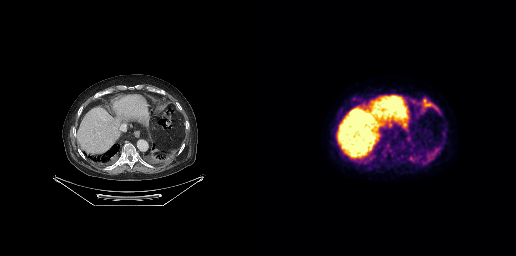
Findings: Coordinates are pixels of the whole 516×256 image, on the PET (right) panel. PSMA-avid tumor lesion bounding boxes (x0, y0)-(x1, y1): (420, 98)-(438, 111); (427, 146)-(441, 159); (409, 156)-(416, 161); (412, 99)-(417, 103); (406, 129)-(409, 134). Small PSMA-avid foci (2 to 4 PET voxels across) near (center x, center y): (402, 156); (354, 98).
Technique: Left: CT. Right: PSMA PET, same axial level, 18F-PSMA tracer.